Paired axial CT (left) and PSMA PET (right), [18F]PSMA-1007 tracer. Acquired on Siemens Biograph mCT Flow 20. PET matrix 200×200, 4.1 mm in-plane voxel size.
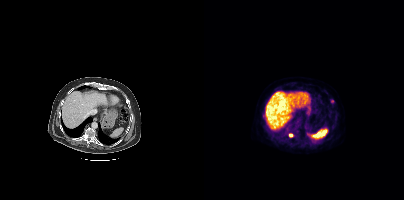
Coordinates are pixels of the whole 404×200 image, on the PET (right) panel. Small PSMA-avid foci (2 to 4 PET voxels across) near (center x, center y): (290, 135) (332, 101).